Left: CT. Right: PSMA PET, same axial level, 18F tracer. Acquired on Siemens Biograph mCT Flow 20. Slice 112 of 429.
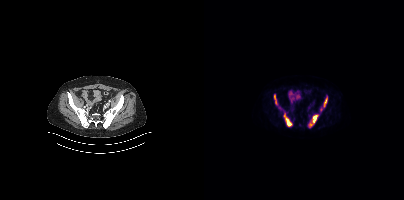
Coordinates are pixels of the whole 404×200 image, on the PET (right) panel. PSMA-avid tumor lesion bounding boxes (x1, y1, x2, y2): x1=284 y1=113 x2=292 y2=126; x1=313 y1=115 x2=317 y2=122; x1=274 y1=94 x2=277 y2=104; x1=324 y1=97 x2=327 y2=107; x1=309 y1=123 x2=312 y2=127.